Left: CT. Right: PSMA PET, same axial level, 68Ga-PSMA tracer.
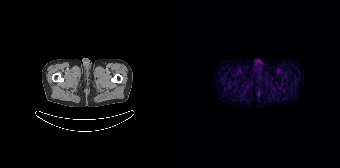
Negative for PSMA-avid disease on this slice.